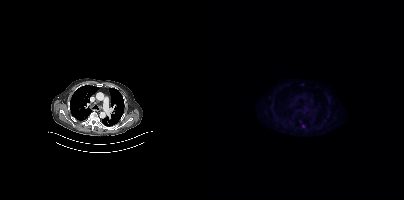
Coordinates are pixels of the whole 404×200 image, on the PET (right) panel. Small PSMA-avid focus (2 to 4 PET voxels across) near (center x, center y): (303, 126).